Paired axial CT (left) and PSMA PET (right), 18F tracer.
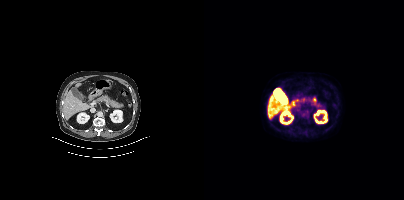
Negative for PSMA-avid disease on this slice.